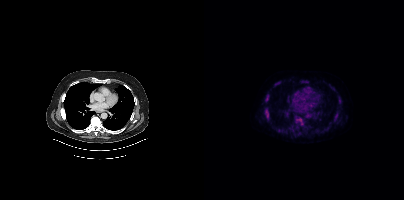
Two-panel axial: CT | PSMA PET, [18F]PSMA-1007 tracer. PET matrix 200×200, 4.1 mm in-plane voxel size. Coordinates are pixels of the whole 404×200 image, on the PET (right) panel. (showing 11 of 12 foci) PSMA-avid tumor lesion bounding boxes (x1, y1, x2, y2): x1=296 y1=117 x2=303 y2=124 / x1=264 y1=107 x2=269 y2=115 / x1=265 y1=95 x2=269 y2=102 / x1=302 y1=80 x2=307 y2=83. Small PSMA-avid foci (2 to 4 PET voxels across) near (center x, center y): (339, 100) / (267, 118) / (278, 130) / (335, 115) / (277, 84) / (334, 119) / (327, 127).